Paired axial CT (left) and PSMA PET (right), 18F-PSMA tracer. Slice position z = 490 mm. PET matrix 200×200, 4.1 mm in-plane voxel size. The head region is masked for de-identification.
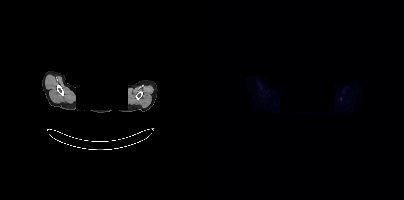
Only PSMA-avid lesion pieces thinner than 2 PET voxels on this slice (not listed).